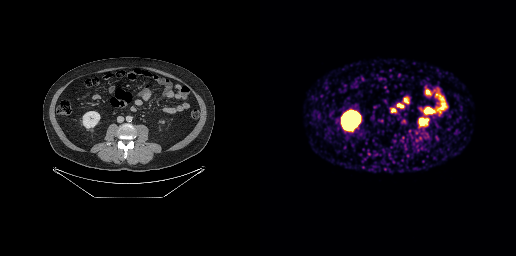
Technique: Paired axial CT (left) and PSMA PET (right), 68Ga-PSMA tracer. slice 140 of 299.
Findings: No tumor lesions annotated on this slice.